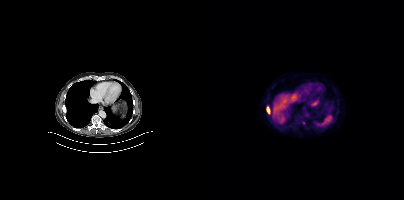
Paired axial CT (left) and PSMA PET (right), [18F]PSMA-1007 tracer. Slice 249 of 415. PET matrix 200×200, 4.1 mm in-plane voxel size. Coordinates are pixels of the whole 404×200 image, on the PET (right) panel. PSMA-avid tumor lesion bounding box (x0,y0,x1,y1): [266,107,269,113].